- head region blanked for anonymization (face removed)
- Paired axial CT (left) and PSMA PET (right), [68Ga]Ga-PSMA-11 tracer
- slice 163 of 165
- PET matrix 168×168, 4.1 mm in-plane voxel size
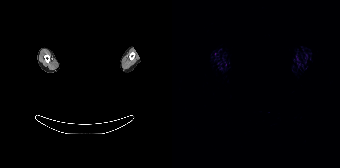
Findings: This slice has no annotated PSMA-avid lesion.